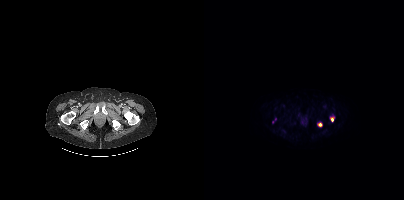
Left: CT. Right: PSMA PET, same axial level, [18F]PSMA-1007 tracer. PET matrix 200×200, 4.1 mm in-plane voxel size.
Coordinates are pixels of the whole 404×200 image, on the PET (right) panel. PSMA-avid tumor lesion bounding boxes:
| # | x0 | y0 | x1 | y1 |
|---|---|---|---|---|
| 1 | 330 | 117 | 334 | 121 |
| 2 | 318 | 123 | 322 | 126 |